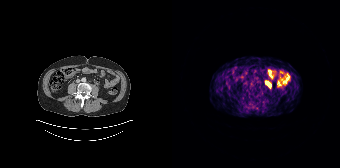
{"modality":"PSMA PET/CT","view":"axial","tracer":"[68Ga]Ga-PSMA-11","image_size":[340,168],"boxes_on":"pet_panel","coord_format":"x0,y0,x1,y1","lesion_bboxes":[],"small_foci_centers":[[266,82],[269,85]]}